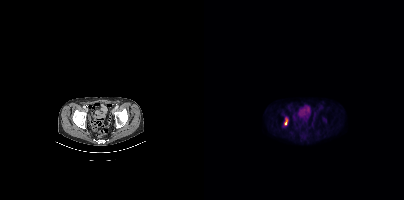
Technique: Paired axial CT (left) and PSMA PET (right), 18F tracer. acquired on Siemens Biograph mCT Flow 20. slice 84 of 435. PET matrix 200×200, 4.1 mm in-plane voxel size.
Findings: Coordinates are pixels of the whole 404×200 image, on the PET (right) panel. PSMA-avid tumor lesion bounding box (x1, y1, x2, y2): x1=285 y1=120 x2=288 y2=124.